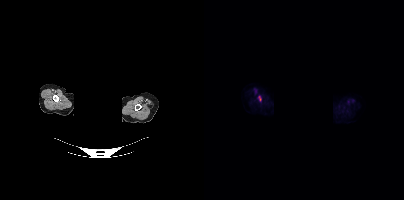
Coordinates are pixels of the whole 404×200 image, on the PET (right) panel. PSMA-avid tumor lesion bounding box (x0, y0)-(x1, y1): (259, 96)-(261, 100).
redaction: head region blacked out before release | modality: PSMA PET/CT | tracer: 18F | view: axial